Privacy masking over the head, with the pixels inside a rectangle set to black. Paired axial CT (left) and PSMA PET (right), 18F-PSMA tracer. Slice position z = 340 mm.
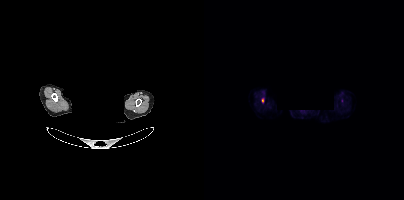
Coordinates are pixels of the whole 404×200 image, on the PET (right) panel. PSMA-avid tumor lesion bounding boxes:
| # | x0 | y0 | x1 | y1 |
|---|---|---|---|---|
| 1 | 262 | 98 | 263 | 102 |